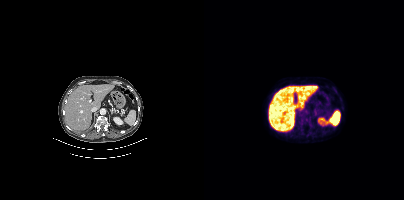
{"modality":"PSMA PET/CT","view":"axial","tracer":"18F","image_size":[404,200],"boxes_on":"pet_panel","coord_format":"x0,y0,x1,y1","psma_avid_lesions":false}